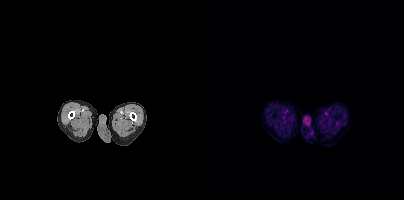
No PSMA-avid tumor lesions on this slice.